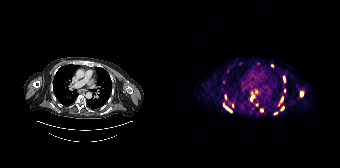
- Paired axial CT (left) and PSMA PET (right), [68Ga]Ga-PSMA-11 tracer
- acquired on Siemens Biograph 64-4R TruePoint
- slice 148 of 195
Findings: Coordinates are pixels of the whole 340×168 image, on the PET (right) panel. (showing 9 of 13 foci) PSMA-avid tumor lesion bounding boxes (x0, y0)-(x1, y1): (223, 104)-(231, 111) / (300, 92)-(303, 96) / (283, 76)-(285, 81) / (251, 96)-(253, 100). Small PSMA-avid foci (2 to 4 PET voxels across) near (center x, center y): (275, 113) / (282, 108) / (284, 90) / (282, 99) / (261, 110).